Technique: Left: CT. Right: PSMA PET, same axial level, 18F tracer. slice 251 of 403.
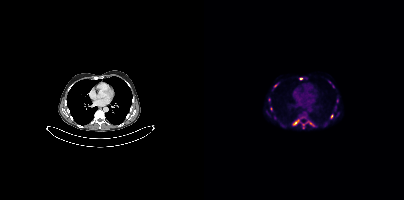
Findings: Coordinates are pixels of the whole 404×200 image, on the PET (right) panel. (showing 11 of 12 foci) PSMA-avid tumor lesion bounding boxes (x0, y0)-(x1, y1): (293, 119)-(299, 125) / (306, 121)-(313, 125) / (330, 114)-(333, 118). Small PSMA-avid foci (2 to 4 PET voxels across) near (center x, center y): (271, 108) / (300, 78) / (275, 85) / (303, 124) / (333, 86) / (268, 100) / (329, 81) / (303, 127).